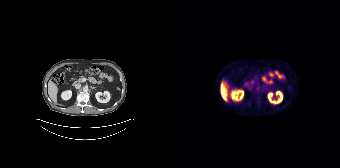
{"image_size":[340,168],"boxes_on":"pet_panel","coord_format":"x0,y0,x1,y1","psma_avid_lesions":false,"modality":"PSMA PET/CT","view":"axial","tracer":"18F"}